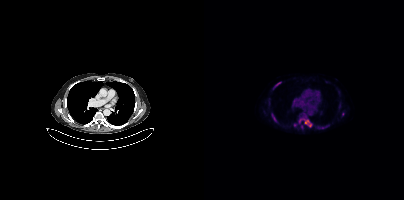
Left: CT. Right: PSMA PET, same axial level, 18F-PSMA tracer. Slice 292 of 429. PET matrix 200×200, 4.1 mm in-plane voxel size.
Coordinates are pixels of the whole 404×200 image, on the PET (right) panel. PSMA-avid tumor lesion bounding boxes (partial; 1 more focus not listed):
| # | x0 | y0 | x1 | y1 |
|---|---|---|---|---|
| 1 | 322 | 124 | 329 | 129 |
| 2 | 272 | 113 | 277 | 122 |
| 3 | 305 | 120 | 309 | 123 |
| 4 | 275 | 82 | 280 | 86 |
Small PSMA-avid foci (2 to 4 PET voxels across) near (center x, center y): (310, 125); (299, 121); (342, 114).